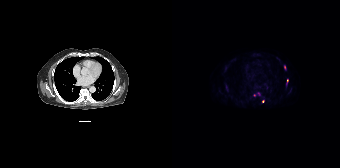
Coordinates are pixels of the whole 340×168 image, on the PET (right) panel. (showing 3 of 5 foci) Small PSMA-avid foci (2 to 4 PET voxels across) near (center x, center y): (287, 80) (262, 101) (258, 93).